Paired axial CT (left) and PSMA PET (right), 18F tracer. Slice 308 of 389. PET matrix 200×200, 4.1 mm in-plane voxel size.
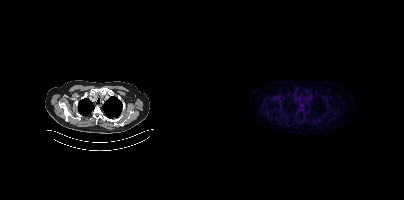
This slice has no annotated PSMA-avid lesion.